Technique: Two-panel axial: CT | PSMA PET, 68Ga tracer. acquired on Siemens Biograph mCT Flow 20.
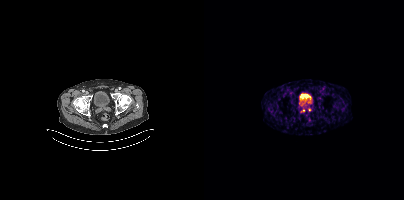
Findings: Coordinates are pixels of the whole 404×200 image, on the PET (right) panel. Small PSMA-avid foci (2 to 4 PET voxels across) near (center x, center y): (309, 109) | (303, 110).